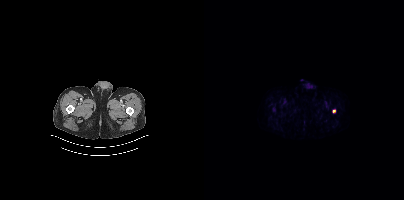
Coordinates are pixels of the whole 404×200 image, on the PET (right) panel. Small PSMA-avid focus (2 to 4 PET voxels across) near (center x, center y): (333, 110).